Paired axial CT (left) and PSMA PET (right), [68Ga]Ga-PSMA-11 tracer.
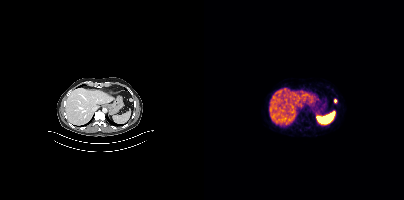
Coordinates are pixels of the whole 404×200 image, on the PET (right) panel. Small PSMA-avid focus (2 to 4 PET voxels across) near (center x, center y): (335, 100).